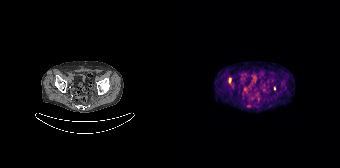
Coordinates are pixels of the whole 340×168 image, on the PET (right) panel. Small PSMA-avid foci (2 to 4 PET voxels across) near (center x, center y): (229, 80) | (274, 88).